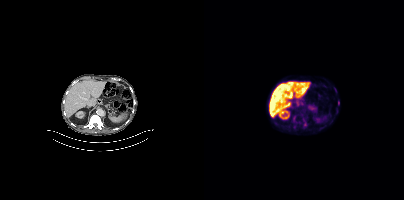
Only PSMA-avid lesion pieces thinner than 2 PET voxels on this slice (not listed). Left: CT. Right: PSMA PET, same axial level, 18F tracer. Acquired on Siemens Biograph mCT Flow 20.